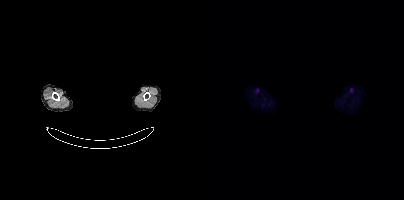
- Paired axial CT (left) and PSMA PET (right), 18F tracer
- acquired on Siemens Biograph mCT Flow 20
- slice 375 of 401
- PET matrix 200×200, 4.1 mm in-plane voxel size
- any black rectangle over the head is a privacy mask, not anatomy
Findings: Negative for PSMA-avid disease on this slice.